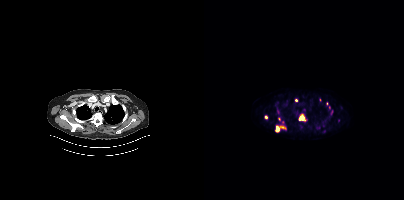
Coordinates are pixels of the whole 404×200 image, on the PET (right) panel. (showing 7 of 9 foci) PSMA-avid tumor lesion bounding boxes (x1, y1, x2, y2): x1=275 y1=125 x2=285 y2=132 / x1=298 y1=114 x2=306 y2=121 / x1=326 y1=102 x2=330 y2=109. Small PSMA-avid foci (2 to 4 PET voxels across) near (center x, center y): (320, 99) / (296, 100) / (266, 117) / (279, 118).
modality: PSMA PET/CT | tracer: [18F]PSMA-1007 | view: axial | PET matrix: 200×200